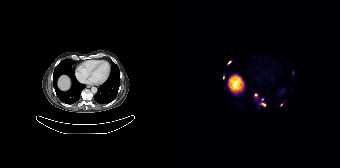
- Left: CT. Right: PSMA PET, same axial level, [18F]PSMA-1007 tracer
- acquired on Siemens Biograph 64-4R TruePoint
Findings: Coordinates are pixels of the whole 340×168 image, on the PET (right) panel. PSMA-avid tumor lesion bounding boxes (x1, y1, x2, y2): x1=259 y1=98 x2=266 y2=106 / x1=254 y1=93 x2=258 y2=99 / x1=227 y1=60 x2=232 y2=65 / x1=223 y1=75 x2=224 y2=79. Small PSMA-avid foci (2 to 4 PET voxels across) near (center x, center y): (281, 104) / (292, 72).